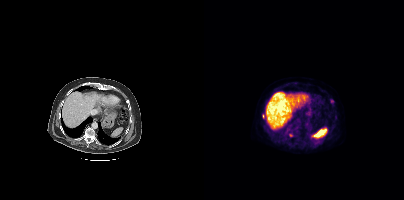
Left: CT. Right: PSMA PET, same axial level, 18F-PSMA tracer. Slice position z = -566 mm. Coordinates are pixels of the whole 404×200 image, on the PET (right) panel. Small PSMA-avid foci (2 to 4 PET voxels across) near (center x, center y): (332, 101); (263, 116).